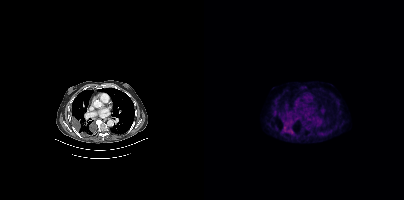
{"modality":"PSMA PET/CT","view":"axial","tracer":"[18F]PSMA-1007","image_size":[404,200],"boxes_on":"pet_panel","coord_format":"x0,y0,x1,y1","lesion_bboxes":[[285,127,293,134]]}